Two-panel axial: CT | PSMA PET, 18F tracer. Slice 84 of 263.
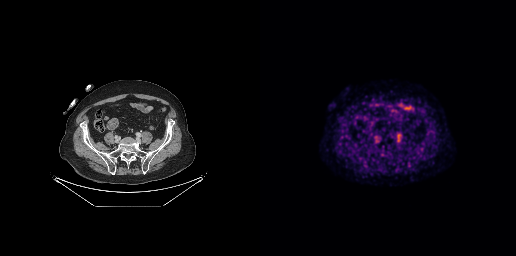
No tumor lesions annotated on this slice.